Two-panel axial: CT | PSMA PET, 18F-PSMA tracer. Slice 149 of 263.
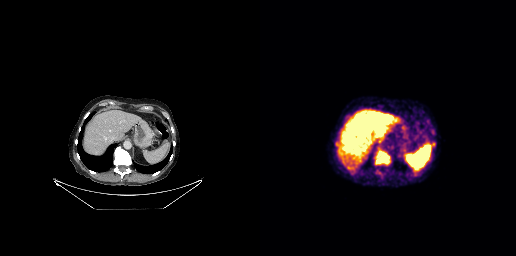
Coordinates are pixels of the whole 516×256 image, on the PET (right) panel. PSMA-avid tumor lesion bounding boxes:
| # | x0 | y0 | x1 | y1 |
|---|---|---|---|---|
| 1 | 375 | 153 | 390 | 164 |
| 2 | 431 | 129 | 434 | 134 |
Small PSMA-avid focus (2 to 4 PET voxels across) near (center x, center y): (428, 121).